- Paired axial CT (left) and PSMA PET (right), 18F-PSMA tracer
- slice 158 of 263
- PET matrix 256×256, 2.7 mm in-plane voxel size
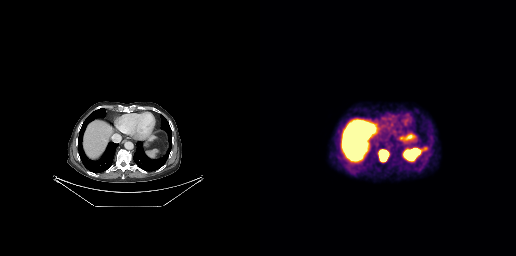
Findings: Coordinates are pixels of the whole 516×256 image, on the PET (right) panel. PSMA-avid tumor lesion bounding box (x0,y0,x1,y1): [379,150,388,161].